- Left: CT. Right: PSMA PET, same axial level, 68Ga-PSMA tracer
- acquired on Siemens Biograph 64-4R TruePoint
- slice position z = -1276 mm
- PET matrix 168×168, 4.1 mm in-plane voxel size
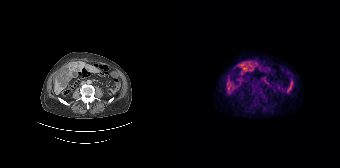
Findings: Coordinates are pixels of the whole 340×168 image, on the PET (right) panel. PSMA-avid tumor lesion bounding boxes (x0,y0,x1,y1): [241,62,249,70], [251,62,255,65].